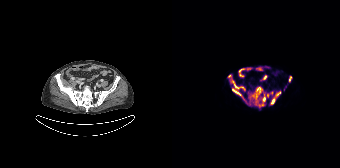
{"modality":"PSMA PET/CT","view":"axial","tracer":"18F","image_size":[340,168],"boxes_on":"pet_panel","coord_format":"x0,y0,x1,y1","partial":true,"lesion_bboxes":[[228,75,281,108],[289,76,292,82]]}